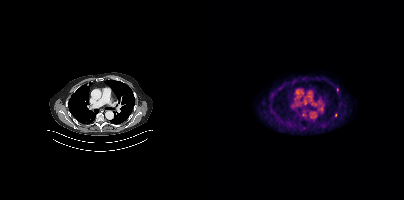
{"modality":"PSMA PET/CT","view":"axial","tracer":"[18F]PSMA-1007","image_size":[404,200],"boxes_on":"pet_panel","coord_format":"x0,y0,x1,y1","lesion_bboxes":[],"small_foci_centers":[[336,114],[337,89],[303,114]]}